Left: CT. Right: PSMA PET, same axial level, 18F-PSMA tracer. Slice position z = -472 mm.
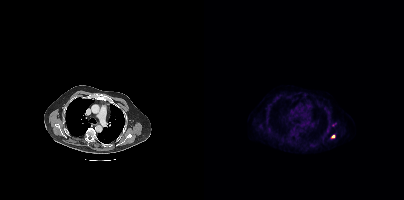
Coordinates are pixels of the whole 404×200 image, on the PET (right) panel. Small PSMA-avid focus (2 to 4 PET voxels across) near (center x, center y): (333, 136).